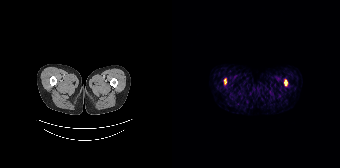
Findings: Coordinates are pixels of the whole 340×168 image, on the PET (right) panel. PSMA-avid tumor lesion bounding boxes (x0, y0)-(x1, y1): (284, 79)-(287, 85); (224, 79)-(226, 84).
- Two-panel axial: CT | PSMA PET, 68Ga tracer
- acquired on Siemens Biograph 64-4R TruePoint